modality: PSMA PET/CT | tracer: 18F | view: axial | PET matrix: 200×200
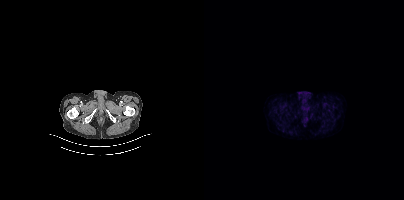
No tumor lesions annotated on this slice.